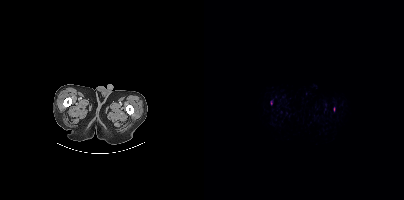
{"image_size":[404,200],"boxes_on":"pet_panel","coord_format":"x0,y0,x1,y1","partial":true,"lesion_bboxes":[],"modality":"PSMA PET/CT","view":"axial","tracer":"[18F]PSMA-1007"}